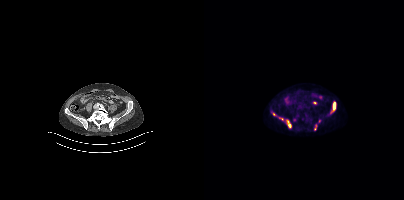
Paired axial CT (left) and PSMA PET (right), 18F tracer.
Coordinates are pixels of the whole 404×200 image, on the PET (right) panel. PSMA-avid tumor lesion bounding boxes:
| # | x0 | y0 | x1 | y1 |
|---|---|---|---|---|
| 1 | 331 | 101 | 336 | 112 |
| 2 | 286 | 120 | 291 | 127 |
| 3 | 279 | 117 | 283 | 120 |
| 4 | 314 | 125 | 316 | 130 |
Small PSMA-avid foci (2 to 4 PET voxels across) near (center x, center y): (274, 114); (294, 119).